- Left: CT. Right: PSMA PET, same axial level, 18F-PSMA tracer
- acquired on Siemens Biograph mCT Flow 20
- slice 181 of 397
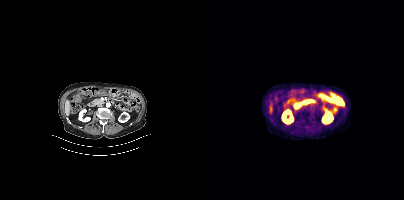
Findings: No PSMA-avid tumor lesions on this slice.